- Two-panel axial: CT | PSMA PET, 68Ga tracer
- acquired on Siemens Biograph mCT Flow 20
- slice 219 of 411
- PET matrix 200×200, 4.1 mm in-plane voxel size
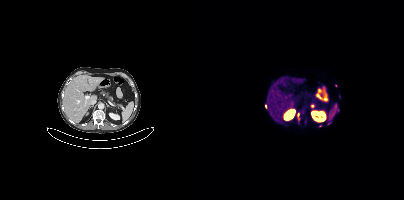
Findings: Coordinates are pixels of the whole 404×200 image, on the PET (right) panel. (showing 5 of 7 foci) PSMA-avid tumor lesion bounding boxes (x1, y1, x2, y2): x1=297 y1=113 x2=300 y2=121 | x1=305 y1=119 x2=306 y2=123. Small PSMA-avid foci (2 to 4 PET voxels across) near (center x, center y): (265, 106) | (336, 85) | (320, 125).